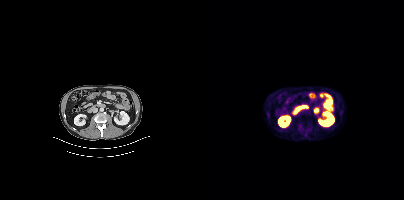
Only PSMA-avid lesion pieces thinner than 2 PET voxels on this slice (not listed).
modality: PSMA PET/CT | tracer: [18F]PSMA-1007 | view: axial